- Paired axial CT (left) and PSMA PET (right), 18F-PSMA tracer
- PET matrix 200×200, 4.1 mm in-plane voxel size
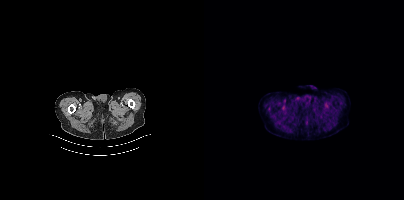
Findings: Negative for PSMA-avid disease on this slice.